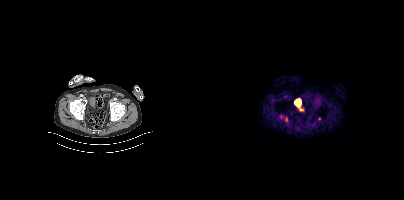
Left: CT. Right: PSMA PET, same axial level, 18F tracer. Acquired on Siemens Biograph mCT Flow 20. Slice 99 of 427. Coordinates are pixels of the whole 404×200 image, on the PET (right) panel. Small PSMA-avid focus (2 to 4 PET voxels across) near (center x, center y): (319, 118).